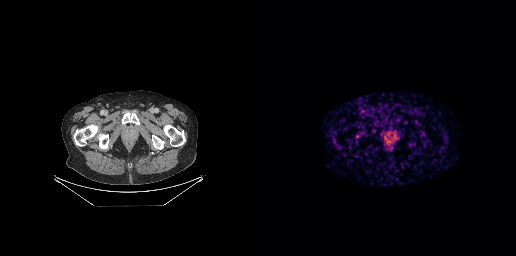
Coordinates are pixels of the whole 516×256 image, on the PET (right) panel. PSMA-avid tumor lesion bounding box (x1, y1, x2, y2): x1=386 y1=131 x2=395 y2=141.